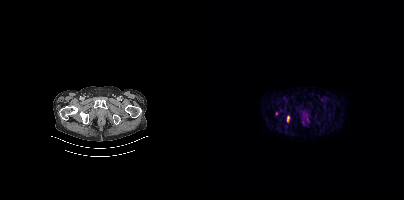
{"image_size":[404,200],"boxes_on":"pet_panel","coord_format":"x0,y0,x1,y1","lesion_bboxes":[[287,116,289,122]],"small_foci_centers":[[276,113]],"modality":"PSMA PET/CT","view":"axial","tracer":"18F"}